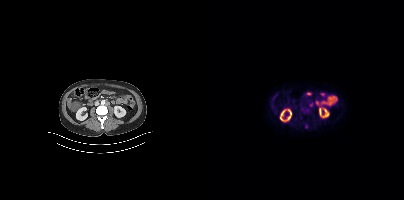
Technique: Paired axial CT (left) and PSMA PET (right), 18F-PSMA tracer. PET matrix 200×200, 4.1 mm in-plane voxel size.
Findings: Coordinates are pixels of the whole 404×200 image, on the PET (right) panel. PSMA-avid tumor lesion bounding box (x0,y0,x1,y1): [305,123,307,128].